modality: PSMA PET/CT | tracer: 68Ga | view: axial
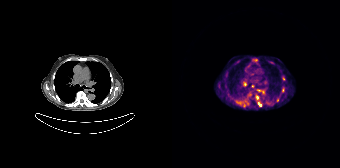
Coordinates are pixels of the whole 340×168 image, on the PET (right) panel. PSMA-avid tumor lesion bounding boxes (x0,y0,x1,y1): [242,99,249,107], [252,58,257,62], [257,89,264,93], [243,82,246,86], [282,87,284,92], [235,100,239,103], [258,102,261,106]. Small PSMA-avid foci (2 to 4 PET voxels across) near (center x, center y): (277, 99), (283, 78), (252, 86), (257, 97), (270, 103), (272, 103).